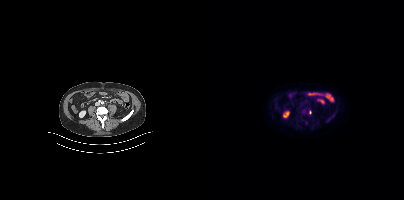
- Left: CT. Right: PSMA PET, same axial level, 18F-PSMA tracer
- PET matrix 200×200, 4.1 mm in-plane voxel size
Findings: Only PSMA-avid lesion pieces thinner than 2 PET voxels on this slice (not listed).